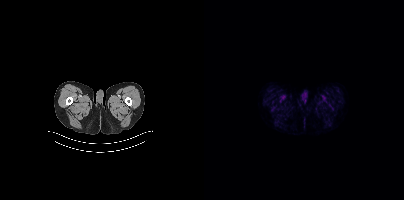
No tumor lesions annotated on this slice.